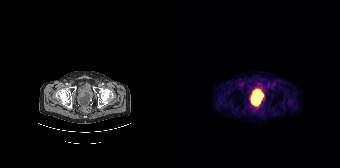
{"modality":"PSMA PET/CT","view":"axial","tracer":"68Ga-PSMA","image_size":[340,168],"boxes_on":"pet_panel","coord_format":"x0,y0,x1,y1","psma_avid_lesions":false}